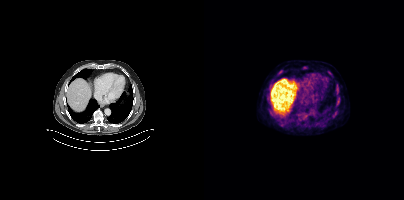
Findings: Coordinates are pixels of the whole 404×200 image, on the PET (right) panel. (showing 5 of 6 foci) Small PSMA-avid foci (2 to 4 PET voxels across) near (center x, center y): (329, 72); (279, 72); (333, 116); (304, 66); (337, 90).
- Left: CT. Right: PSMA PET, same axial level, 18F tracer
- PET matrix 200×200, 4.1 mm in-plane voxel size